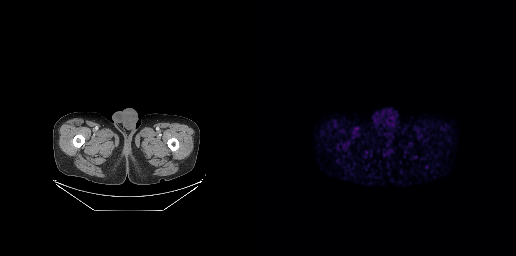
Two-panel axial: CT | PSMA PET, 68Ga tracer. No PSMA-avid tumor lesions on this slice.